modality: PSMA PET/CT | tracer: [18F]PSMA-1007 | view: axial | PET matrix: 200×200
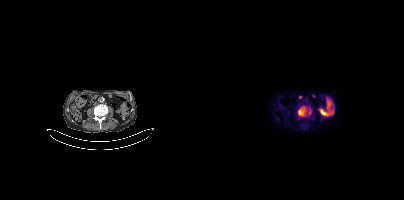
Coordinates are pixels of the whole 404×200 image, on the PET (right) panel. PSMA-avid tumor lesion bounding boxes (x0, y0)-(x1, y1): (298, 106)-(306, 116) / (309, 109)-(310, 114).